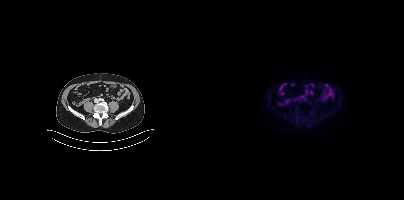
This slice has no annotated PSMA-avid lesion.